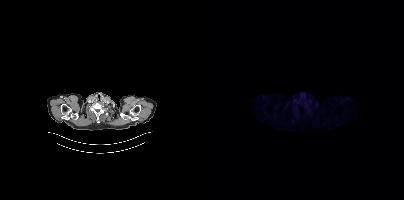
No PSMA-avid tumor lesions on this slice. Paired axial CT (left) and PSMA PET (right), [18F]PSMA-1007 tracer.